Paired axial CT (left) and PSMA PET (right), 18F-PSMA tracer. Slice position z = -546 mm. PET matrix 200×200, 4.1 mm in-plane voxel size.
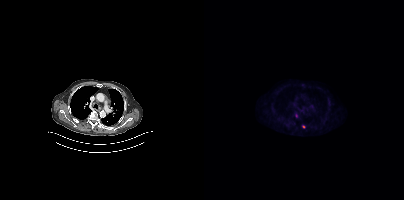
Coordinates are pixels of the whole 404×200 image, on the PET (right) panel. Small PSMA-avid foci (2 to 4 PET voxels across) near (center x, center y): (303, 126) | (296, 115).